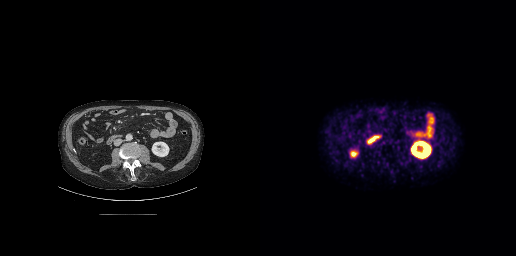
No PSMA-avid tumor lesions on this slice.